Two-panel axial: CT | PSMA PET, [18F]PSMA-1007 tracer. Acquired on Siemens Biograph mCT Flow 20. Slice position z = -1669 mm. PET matrix 200×200, 4.1 mm in-plane voxel size.
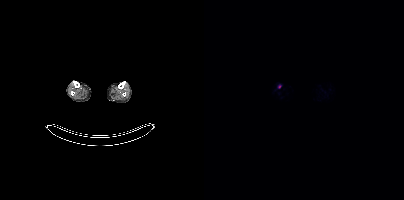
Coordinates are pixels of the whole 404×200 image, on the PET (right) panel. Small PSMA-avid focus (2 to 4 PET voxels across) near (center x, center y): (279, 86).